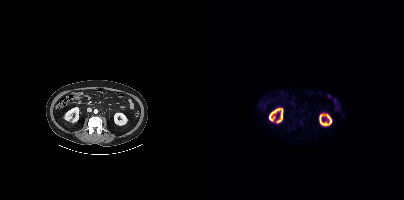
Two-panel axial: CT | PSMA PET, 18F-PSMA tracer. Acquired on Siemens Biograph mCT Flow 20. PET matrix 200×200, 4.1 mm in-plane voxel size. Negative for PSMA-avid disease on this slice.